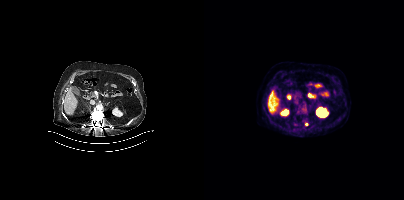
Left: CT. Right: PSMA PET, same axial level, 18F-PSMA tracer. Acquired on Siemens Biograph mCT Flow 20. Coordinates are pixels of the whole 404×200 image, on the PET (right) panel. Small PSMA-avid focus (2 to 4 PET voxels across) near (center x, center y): (306, 124).